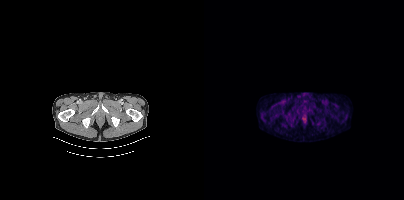
Paired axial CT (left) and PSMA PET (right), [18F]PSMA-1007 tracer. PET matrix 200×200, 4.1 mm in-plane voxel size. This slice has no annotated PSMA-avid lesion.